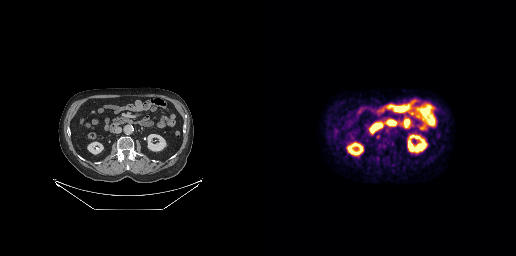
modality: PSMA PET/CT | tracer: [18F]PSMA-1007 | view: axial
Coordinates are pixels of the whole 516×256 image, on the PET (right) panel. Small PSMA-avid focus (2 to 4 PET voxels across) near (center x, center y): (377, 136).